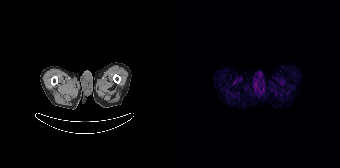
Negative for PSMA-avid disease on this slice.